Paired axial CT (left) and PSMA PET (right), 18F-PSMA tracer.
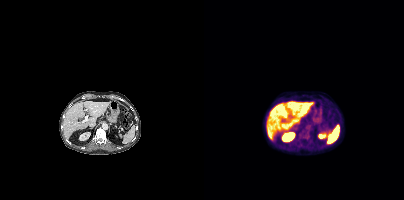
Coordinates are pixels of the whole 404×200 image, on the PET (right) panel. PSMA-avid tumor lesion bounding box (x0, y0)-(x1, y1): (302, 136)-(308, 140).